Technique: Paired axial CT (left) and PSMA PET (right), 18F-PSMA tracer. slice 2 of 415. PET matrix 200×200, 4.1 mm in-plane voxel size.
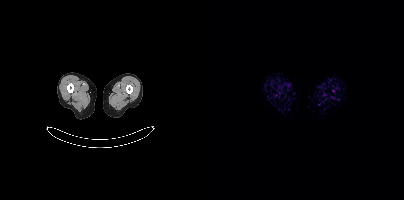
Findings: No tumor lesions annotated on this slice.